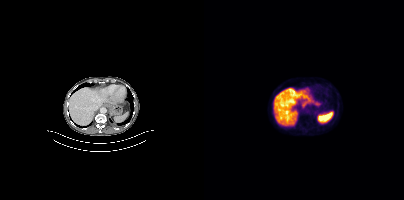
Negative for PSMA-avid disease on this slice. Left: CT. Right: PSMA PET, same axial level, 18F tracer. Acquired on Siemens Biograph mCT Flow 20. PET matrix 200×200, 4.1 mm in-plane voxel size.